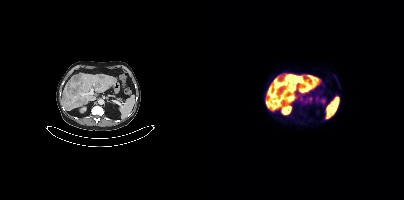
Coordinates are pixels of the whole 404×200 image, on the PET (right) panel. PSMA-avid tumor lesion bounding boxes (x0,y0,x1,y1): [300,83,306,89], [274,83,280,88], [295,76,301,81], [309,96,312,100]. Small PSMA-avid focus (2 to 4 PET voxels across) near (center x, center y): (301, 98).